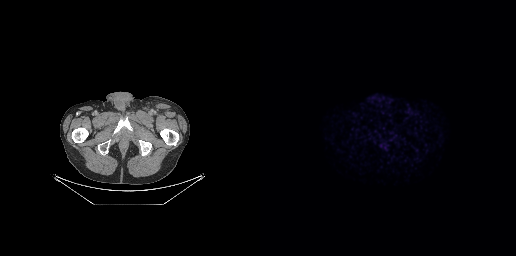
{"modality":"PSMA PET/CT","view":"axial","tracer":"[18F]PSMA-1007","image_size":[516,256],"boxes_on":"pet_panel","coord_format":"x0,y0,x1,y1","psma_avid_lesions":false}